Paired axial CT (left) and PSMA PET (right), 18F tracer. Acquired on Siemens Biograph mCT Flow 20.
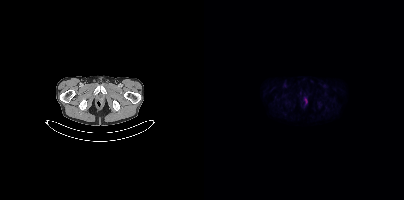
Coordinates are pixels of the whole 404×200 image, on the PET (right) panel. (showing 2 of 3 foci) Small PSMA-avid foci (2 to 4 PET voxels across) near (center x, center y): (300, 92); (305, 99).